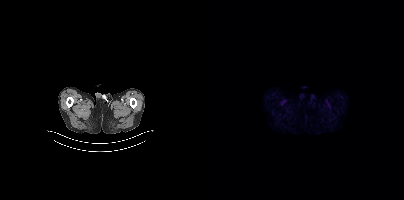
No PSMA-avid tumor lesions on this slice.